Technique: Paired axial CT (left) and PSMA PET (right), 18F-PSMA tracer. acquired on Siemens Biograph mCT Flow 20. PET matrix 200×200, 4.1 mm in-plane voxel size.
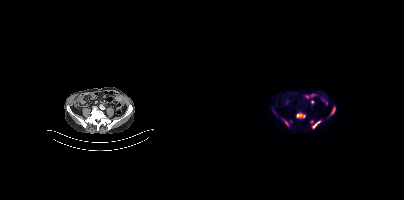
Findings: Coordinates are pixels of the whole 404×200 image, on the PET (right) panel. PSMA-avid tumor lesion bounding boxes (x0, y0)-(x1, y1): (310, 120)-(322, 128); (296, 113)-(305, 118); (329, 106)-(335, 116); (285, 121)-(288, 125). Small PSMA-avid foci (2 to 4 PET voxels across) near (center x, center y): (274, 112); (283, 119).